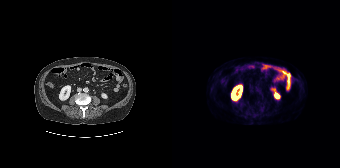
{"modality":"PSMA PET/CT","view":"axial","tracer":"18F-PSMA","image_size":[340,168],"boxes_on":"pet_panel","coord_format":"x0,y0,x1,y1","psma_avid_lesions":false}